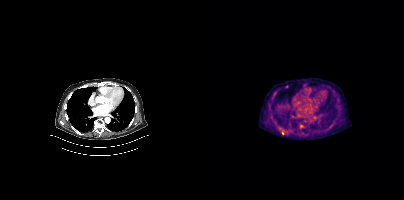
{"modality":"PSMA PET/CT","view":"axial","tracer":"18F","image_size":[404,200],"boxes_on":"pet_panel","coord_format":"x0,y0,x1,y1","lesion_bboxes":[],"small_foci_centers":[[282,132]]}